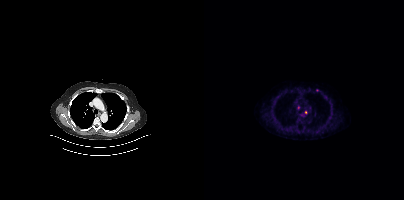
Coordinates are pixels of the whole 404×200 image, on the PET (right) panel. (showing 1 of 2 foci) Small PSMA-avid focus (2 to 4 PET voxels across) near (center x, center y): (305, 112).